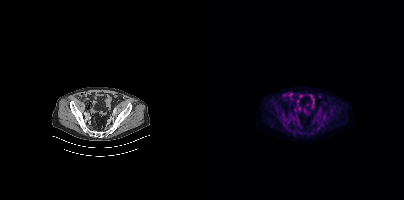
{"modality":"PSMA PET/CT","view":"axial","tracer":"18F-PSMA","image_size":[404,200],"boxes_on":"pet_panel","coord_format":"x0,y0,x1,y1","psma_avid_lesions":false}